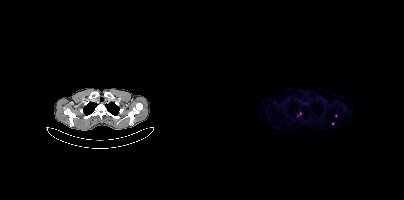
- Paired axial CT (left) and PSMA PET (right), [68Ga]Ga-PSMA-11 tracer
- slice 323 of 409
Findings: Coordinates are pixels of the whole 404×200 image, on the PET (right) panel. Small PSMA-avid foci (2 to 4 PET voxels across) near (center x, center y): (300, 113) | (335, 115) | (332, 123) | (297, 115).